Paired axial CT (left) and PSMA PET (right), [18F]PSMA-1007 tracer. Slice position z = -1368 mm. PET matrix 200×200, 4.1 mm in-plane voxel size.
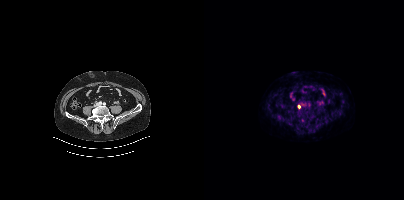
Coordinates are pixels of the whole 404×200 image, on the PET (right) panel. Small PSMA-avid focus (2 to 4 PET voxels across) near (center x, center y): (299, 106).